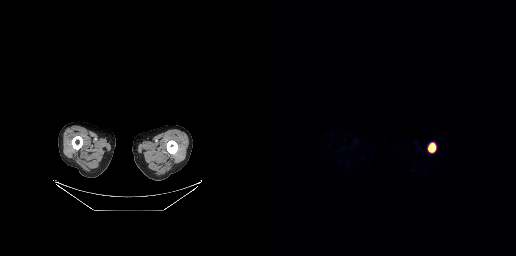
{"modality":"PSMA PET/CT","view":"axial","tracer":"68Ga-PSMA","image_size":[516,256],"boxes_on":"pet_panel","coord_format":"x0,y0,x1,y1","lesion_bboxes":[[429,144,435,151]]}